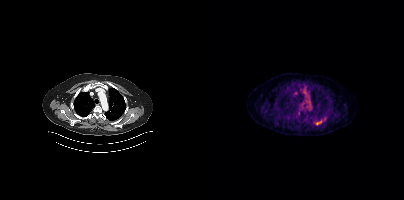
Coordinates are pixels of the whole 404×200 image, on the PET (right) panel. (showing 2 of 3 foci) Small PSMA-avid foci (2 to 4 PET voxels across) near (center x, center y): (317, 123) (320, 121). Left: CT. Right: PSMA PET, same axial level, [18F]PSMA-1007 tracer.